modality: PSMA PET/CT | tracer: 18F | view: axial
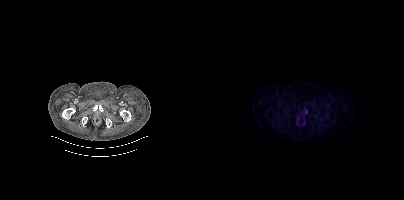
Coordinates are pixels of the whole 404×200 image, on the PET (right) panel. Small PSMA-avid focus (2 to 4 PET voxels across) near (center x, center y): (306, 111).